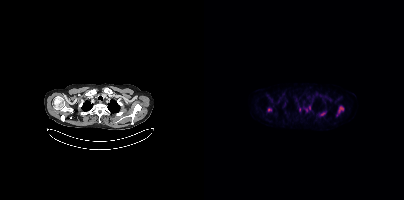
Coordinates are pixels of the whole 404×200 image, on the PET (right) panel. (showing 3 of 5 foci) PSMA-avid tumor lesion bounding boxes (x1, y1, x2, y2): x1=337 y1=106 x2=343 y2=115 / x1=320 y1=112 x2=324 y2=115. Small PSMA-avid focus (2 to 4 PET voxels across) near (center x, center y): (269, 109).